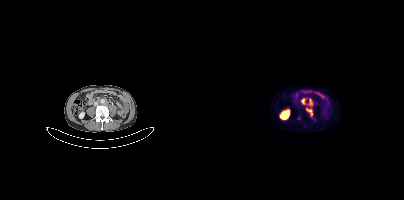
modality: PSMA PET/CT | tracer: [68Ga]Ga-PSMA-11 | view: axial
Coordinates are pixels of the whole 404×200 image, on the PET (right) panel. PSMA-avid tumor lesion bounding boxes (x1, y1, x2, y2): x1=306 y1=108 x2=312 y2=116 | x1=301 y1=98 x2=306 y2=104 | x1=309 y1=102 x2=312 y2=106. Small PSMA-avid foci (2 to 4 PET voxels across) near (center x, center y): (298, 118) | (314, 119).